Technique: Paired axial CT (left) and PSMA PET (right), [68Ga]Ga-PSMA-11 tracer. slice position z = -487 mm. PET matrix 256×256, 2.7 mm in-plane voxel size.
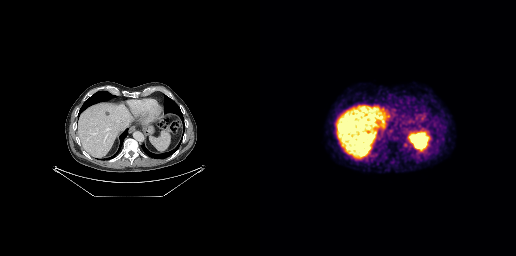
Findings: Negative for PSMA-avid disease on this slice.